Paired axial CT (left) and PSMA PET (right), [18F]PSMA-1007 tracer. Acquired on GE Discovery 690.
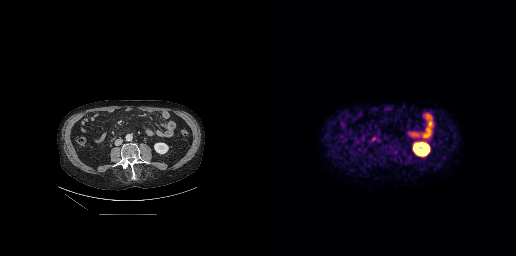
Negative for PSMA-avid disease on this slice.